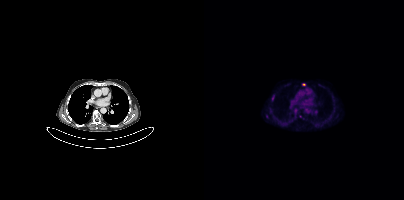
Coordinates are pixels of the whole 404×200 image, on the PET (right) panel. Small PSMA-avid focus (2 to 4 PET voxels across) near (center x, center y): (303, 84).